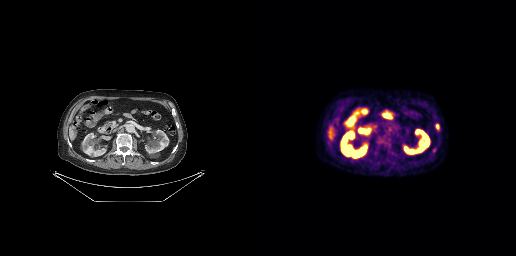
Coordinates are pixels of the whole 516×256 image, on the PET (right) panel. PSMA-avid tumor lesion bounding box (x1, y1, x2, y2): x1=436 y1=124 x2=439 y2=129. Small PSMA-avid focus (2 to 4 PET voxels across) near (center x, center y): (434, 150).